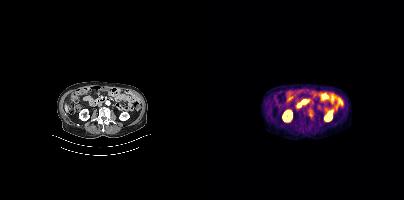
{"modality":"PSMA PET/CT","view":"axial","tracer":"18F","image_size":[404,200],"boxes_on":"pet_panel","coord_format":"x0,y0,x1,y1","psma_avid_lesions":false}